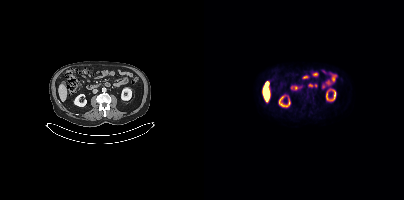
- Paired axial CT (left) and PSMA PET (right), 18F tracer
- slice position z = -705 mm
Findings: No tumor lesions annotated on this slice.